Technique: Left: CT. Right: PSMA PET, same axial level, [18F]PSMA-1007 tracer.
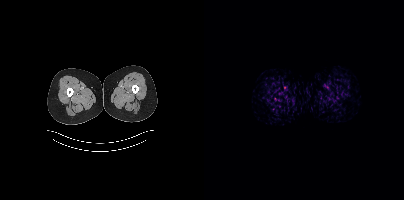
Findings: This slice has no annotated PSMA-avid lesion.